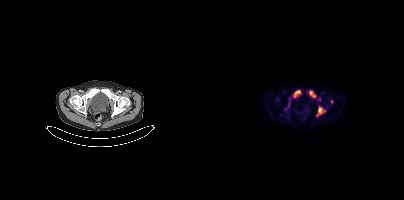
Coordinates are pixels of the whole 404×200 image, on the PET (right) panel. (showing 5 of 6 foci) PSMA-avid tumor lesion bounding boxes (x1, y1, x2, y2): x1=293 y1=90 x2=301 y2=97 | x1=318 y1=106 x2=325 y2=114 | x1=309 y1=90 x2=316 y2=98. Small PSMA-avid foci (2 to 4 PET voxels across) near (center x, center y): (288, 104) | (319, 99).